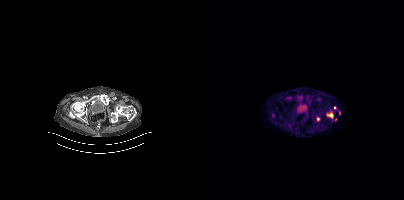
{"modality":"PSMA PET/CT","view":"axial","tracer":"18F","image_size":[404,200],"boxes_on":"pet_panel","coord_format":"x0,y0,x1,y1","lesion_bboxes":[],"small_foci_centers":[[334,107],[272,115]]}